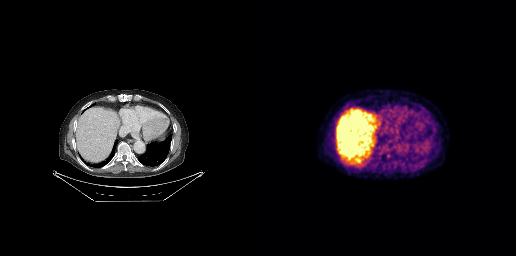
Technique: Two-panel axial: CT | PSMA PET, 18F-PSMA tracer.
Findings: No tumor lesions annotated on this slice.